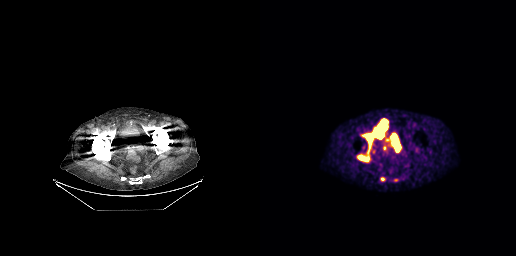
Findings: Coordinates are pixels of the whole 516×256 image, on the PET (right) panel. PSMA-avid tumor lesion bounding boxes (x1, y1, x2, y2): x1=362 y1=119 x2=388 y2=153; x1=358 y1=155 x2=369 y2=161; x1=380 y1=177 x2=385 y2=181.
Technique: Left: CT. Right: PSMA PET, same axial level, 18F tracer. acquired on GE Discovery 690. PET matrix 256×256, 2.7 mm in-plane voxel size.